Left: CT. Right: PSMA PET, same axial level, 68Ga-PSMA tracer. Acquired on Siemens Biograph mCT Flow 20. PET matrix 200×200, 4.1 mm in-plane voxel size.
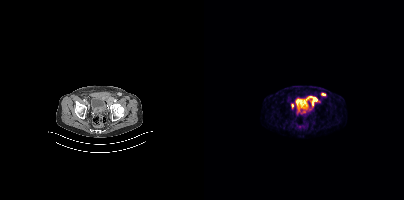
Coordinates are pixels of the whole 404×200 image, on the PET (right) panel. (showing 4 of 6 foci) PSMA-avid tumor lesion bounding boxes (x0,y0,x1,y1): [310,96,319,105]; [321,93,325,95]; [292,104,293,108]. Small PSMA-avid focus (2 to 4 PET voxels across) near (center x, center y): (304, 111).